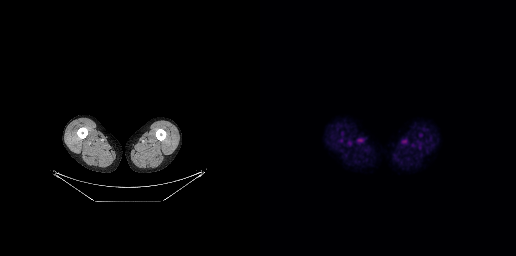
Technique: Two-panel axial: CT | PSMA PET, 18F tracer.
Findings: Negative for PSMA-avid disease on this slice.